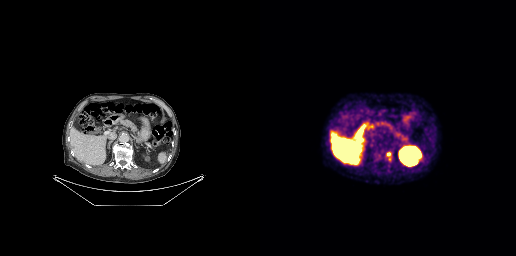
Coordinates are pixels of the whole 516×256 image, on the PET (right) panel. PSMA-avid tumor lesion bounding boxes (x0, y0)-(x1, y1): (387, 153)-(391, 160) | (375, 156)-(377, 160).